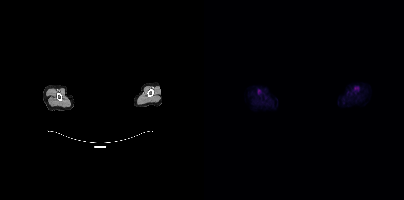
Negative for PSMA-avid disease on this slice. Head region blanked for anonymization (face removed). Two-panel axial: CT | PSMA PET, 18F tracer. Acquired on Siemens Biograph mCT Flow 20. Slice 392 of 429.